Left: CT. Right: PSMA PET, same axial level, [18F]PSMA-1007 tracer. Slice position z = -262 mm. PET matrix 200×200, 4.1 mm in-plane voxel size. An anonymization step blacked out a rectangle over the head in this scan.
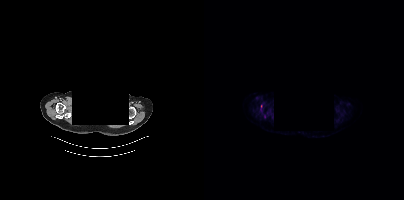
Coordinates are pixels of the whole 404×200 image, on the PET (right) panel. Small PSMA-avid foci (2 to 4 PET voxels across) near (center x, center y): (264, 116) / (261, 106).